Technique: Two-panel axial: CT | PSMA PET, 18F-PSMA tracer. acquired on Siemens Biograph mCT Flow 20. PET matrix 200×200, 4.1 mm in-plane voxel size.
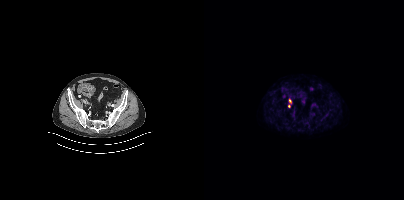
Findings: Coordinates are pixels of the whole 404×200 image, on the PET (right) panel. Small PSMA-avid foci (2 to 4 PET voxels across) near (center x, center y): (290, 100) / (288, 106).